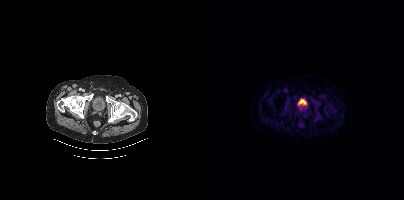
Left: CT. Right: PSMA PET, same axial level, [18F]PSMA-1007 tracer. Acquired on Siemens Biograph mCT Flow 20. No PSMA-avid tumor lesions on this slice.